Two-panel axial: CT | PSMA PET, 18F-PSMA tracer. Slice 192 of 263.
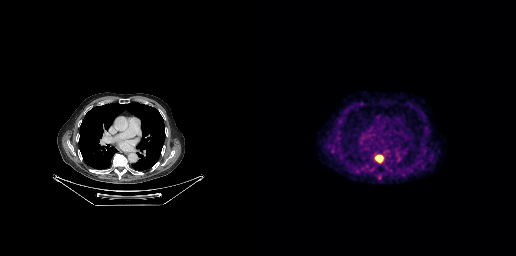
Coordinates are pixels of the whole 516×256 image, on the PET (right) panel. PSMA-avid tumor lesion bounding box (x1, y1, x2, y2): x1=375 y1=155 x2=383 y2=163.